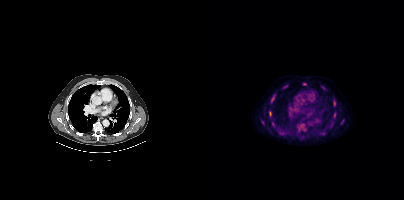
Coordinates are pixels of the whole 404×200 image, on the PET (right) panel. (showing 7 of 8 foci) PSMA-avid tumor lesion bounding box (x0,y0,x1,y1): [269,111,271,115]. Small PSMA-avid foci (2 to 4 PET voxels across) near (center x, center y): (304, 84) (334, 104) (272, 101) (273, 123) (262, 122) (342, 122).
modality: PSMA PET/CT | tracer: 18F | view: axial